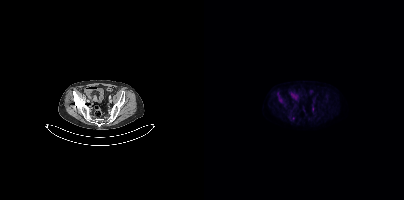
No tumor lesions annotated on this slice.